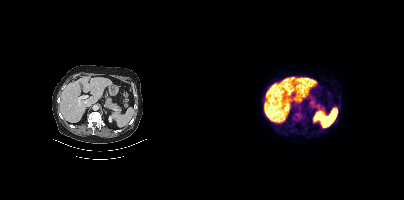
{"modality":"PSMA PET/CT","view":"axial","tracer":"18F-PSMA","image_size":[404,200],"boxes_on":"pet_panel","coord_format":"x0,y0,x1,y1","psma_avid_lesions":false}